Technique: Paired axial CT (left) and PSMA PET (right), [18F]PSMA-1007 tracer. PET matrix 200×200, 4.1 mm in-plane voxel size.
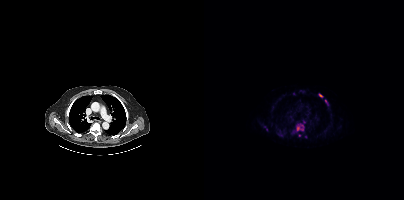
Findings: Coordinates are pixels of the whole 404×200 image, on the PET (right) panel. PSMA-avid tumor lesion bounding boxes (x0, y0)-(x1, y1): (297, 126)-(303, 130); (325, 100)-(328, 104). Small PSMA-avid foci (2 to 4 PET voxels across) near (center x, center y): (320, 95); (302, 125); (299, 135).